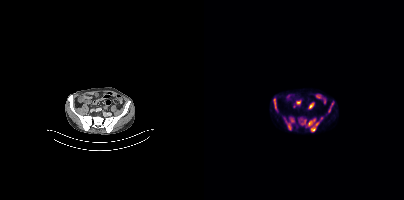
Coordinates are pixels of the whole 404×200 image, on the PET (right) panel. (showing 5 of 6 foci) PSMA-avid tumor lesion bounding boxes (x1, y1, x2, y2): x1=306 y1=117 x2=322 y2=131 / x1=284 y1=118 x2=294 y2=130 / x1=273 y1=98 x2=277 y2=111 / x1=301 y1=119 x2=306 y2=125 / x1=328 y1=102 x2=333 y2=112. Left: CT. Right: PSMA PET, same axial level, [18F]PSMA-1007 tracer. Acquired on Siemens Biograph mCT Flow 20.